Paired axial CT (left) and PSMA PET (right), 18F-PSMA tracer. PET matrix 200×200, 4.1 mm in-plane voxel size.
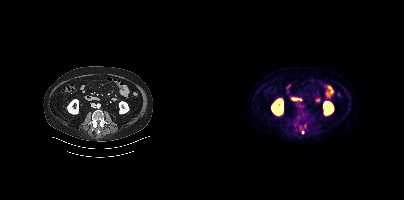
Only PSMA-avid lesion pieces thinner than 2 PET voxels on this slice (not listed).